- Left: CT. Right: PSMA PET, same axial level, [18F]PSMA-1007 tracer
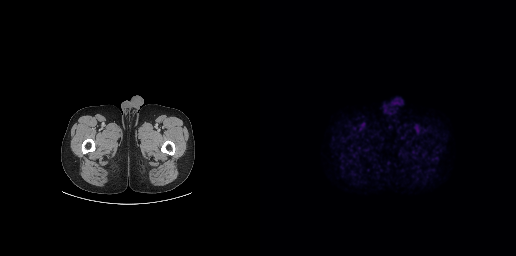
Findings: No tumor lesions annotated on this slice.